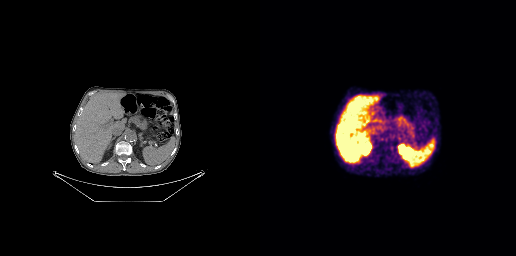
{"modality":"PSMA PET/CT","view":"axial","tracer":"68Ga-PSMA","image_size":[516,256],"boxes_on":"pet_panel","coord_format":"x0,y0,x1,y1","psma_avid_lesions":false}